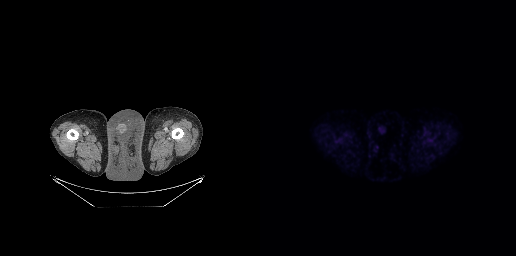
{"modality":"PSMA PET/CT","view":"axial","tracer":"18F-PSMA","image_size":[516,256],"boxes_on":"pet_panel","coord_format":"x0,y0,x1,y1","psma_avid_lesions":false}